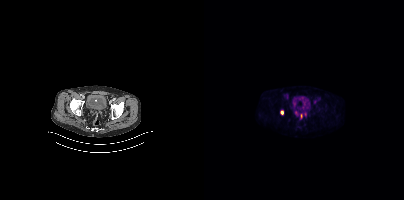
Coordinates are pixels of the whole 404×200 image, on the PET (right) panel. Small PSMA-avid focus (2 to 4 PET voxels across) near (center x, center y): (281, 112).